modality: PSMA PET/CT | tracer: 18F-PSMA | view: axial
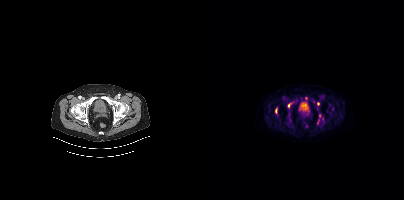
Coordinates are pixels of the whole 404×200 image, on the PET (right) panel. (showing 8 of 11 foci) PSMA-avid tumor lesion bounding boxes (x1, y1, x2, y2): x1=288 y1=101 x2=294 y2=107; x1=303 y1=97 x2=307 y2=102; x1=275 y1=108 x2=277 y2=113; x1=317 y1=119 x2=319 y2=124. Small PSMA-avid foci (2 to 4 PET voxels across) near (center x, center y): (318, 103); (319, 115); (317, 108); (307, 110).